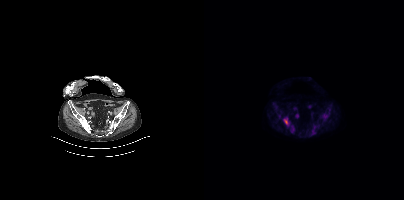
modality: PSMA PET/CT | tracer: 18F-PSMA | view: axial | PET matrix: 200×200
Coordinates are pixels of the whole 404×200 image, on the PET (right) panel. PSMA-avid tumor lesion bounding boxes (x0, y0)-(x1, y1): (283, 118)-(288, 124); (291, 126)-(294, 130).